Technique: Left: CT. Right: PSMA PET, same axial level, 18F-PSMA tracer.
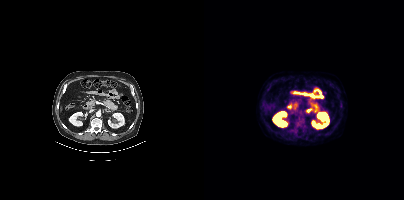
Findings: Coordinates are pixels of the whole 404×200 image, on the PET (right) panel. Small PSMA-avid focus (2 to 4 PET voxels across) near (center x, center y): (297, 124).